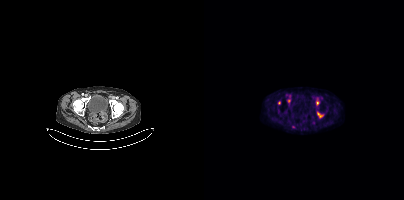
- Left: CT. Right: PSMA PET, same axial level, 18F tracer
- acquired on Siemens Biograph mCT Flow 20
- slice 66 of 373
- PET matrix 200×200, 4.1 mm in-plane voxel size
Findings: Coordinates are pixels of the whole 404×200 image, on the PET (right) panel. (showing 2 of 3 foci) PSMA-avid tumor lesion bounding box (x0, y0)-(x1, y1): (317, 112)-(322, 117). Small PSMA-avid focus (2 to 4 PET voxels across) near (center x, center y): (317, 102).